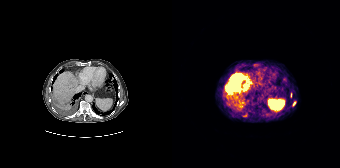
Coordinates are pixels of the whole 340×168 image, on the PET (right) panel. PSMA-avid tumor lesion bounding boxes (x0, y0)-(x1, y1): (225, 73)-(243, 94) / (246, 78)-(250, 82) / (290, 93)-(292, 97). Small PSMA-avid focus (2 to 4 PET voxels across) near (center x, center y): (294, 103).